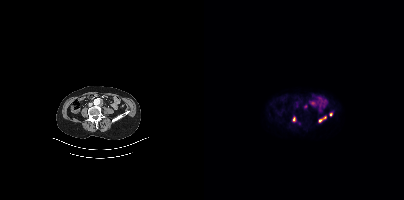
{"modality":"PSMA PET/CT","view":"axial","tracer":"68Ga-PSMA","image_size":[404,200],"boxes_on":"pet_panel","coord_format":"x0,y0,x1,y1","lesion_bboxes":[[320,116,326,121],[293,117,296,122]],"small_foci_centers":[[331,114],[305,106]]}